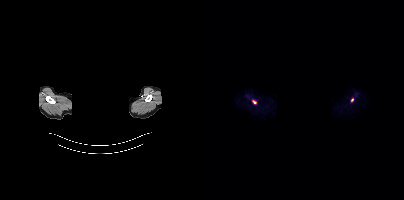
{"modality":"PSMA PET/CT","view":"axial","tracer":"[18F]PSMA-1007","image_size":[404,200],"boxes_on":"pet_panel","coord_format":"x0,y0,x1,y1","lesion_bboxes":[[252,100,256,103]],"small_foci_centers":[[352,100]],"deidentification":"head region blacked out before release"}